modality: PSMA PET/CT | tracer: 68Ga-PSMA | view: axial
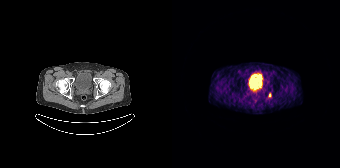
Coordinates are pixels of the whole 340×168 image, on the PET (right) panel. PSMA-avid tumor lesion bounding box (x0, y0)-(x1, y1): (268, 93)-(271, 97).